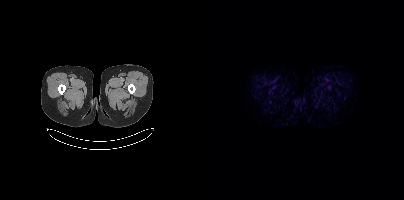
modality: PSMA PET/CT | tracer: 18F | view: axial | PET matrix: 200×200
Negative for PSMA-avid disease on this slice.